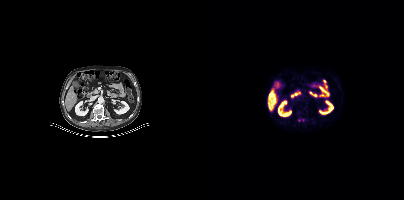
Only PSMA-avid lesion pieces thinner than 2 PET voxels on this slice (not listed).